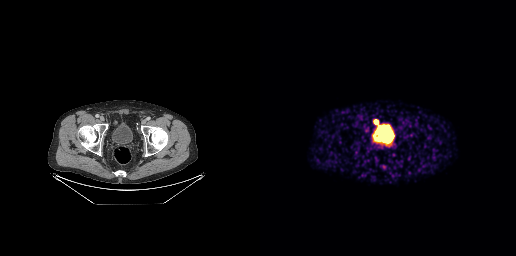
Only PSMA-avid lesion pieces thinner than 2 PET voxels on this slice (not listed).
modality: PSMA PET/CT | tracer: 68Ga | view: axial